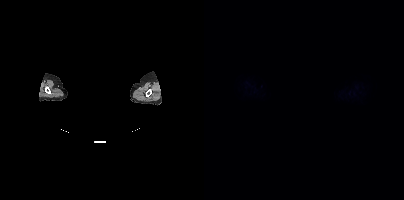
{"modality":"PSMA PET/CT","view":"axial","tracer":"18F","image_size":[404,200],"boxes_on":"pet_panel","coord_format":"x0,y0,x1,y1","deidentification":"facial region redacted","psma_avid_lesions":false}